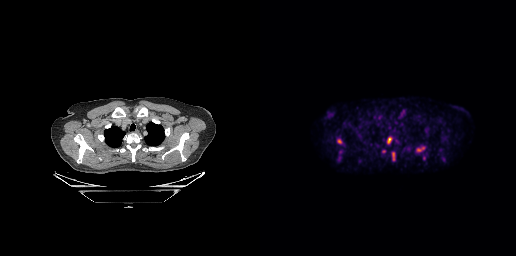
Coordinates are pixels of the whole 516×256 image, on the PET (right) panel. PSMA-avid tumor lesion bounding boxes (partial; 1 more focus not listed):
| # | x0 | y0 | x1 | y1 |
|---|---|---|---|---|
| 1 | 416 | 147 | 424 | 151 |
| 2 | 387 | 137 | 391 | 143 |
| 3 | 337 | 139 | 342 | 143 |
| 4 | 392 | 152 | 394 | 160 |
Small PSMA-avid focus (2 to 4 PET voxels across) near (center x, center y): (383, 151).
Two-panel axial: CT | PSMA PET, [18F]PSMA-1007 tracer. Acquired on GE Discovery 690. PET matrix 256×256, 2.7 mm in-plane voxel size.